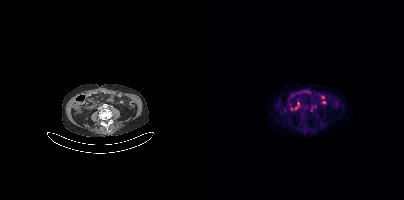
Coordinates are pixels of the whole 404×200 image, on the PET (right) panel. PSMA-avid tumor lesion bounding box (x0, y0)-(x1, y1): (310, 105)-(316, 111).
modality: PSMA PET/CT | tracer: 18F-PSMA | view: axial | PET matrix: 200×200